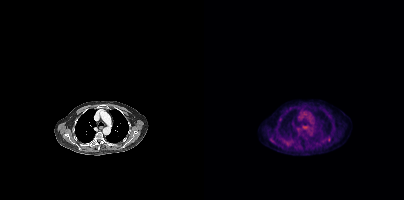
Coordinates are pixels of the whole 404×200 image, on the PET (right) panel. Small PSMA-avid foci (2 to 4 PET voxels across) near (center x, center y): (329, 139); (280, 119).